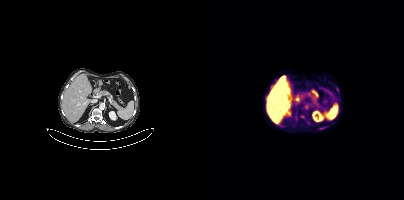
modality: PSMA PET/CT | tracer: 18F | view: axial
Coordinates are pixels of the whole 404×200 image, on the PET (right) panel. Small PSMA-avid focus (2 to 4 PET voxels across) near (center x, center y): (302, 116).